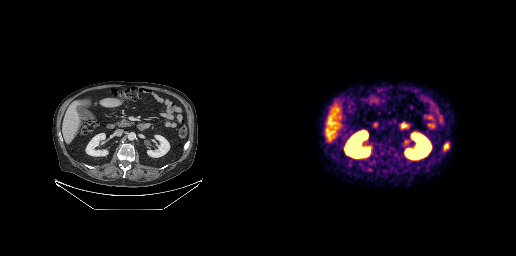
No tumor lesions annotated on this slice.